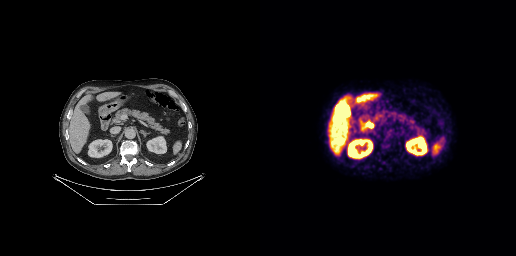
{"image_size":[516,256],"boxes_on":"pet_panel","coord_format":"x0,y0,x1,y1","psma_avid_lesions":false,"modality":"PSMA PET/CT","view":"axial","tracer":"18F-PSMA"}